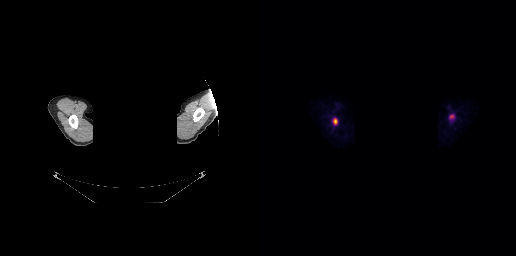
{"modality":"PSMA PET/CT","view":"axial","tracer":"18F","image_size":[516,256],"boxes_on":"pet_panel","coord_format":"x0,y0,x1,y1","lesion_bboxes":[[449,114,455,120],[333,118,337,124]],"de-identification":"face masked with black rectangle"}